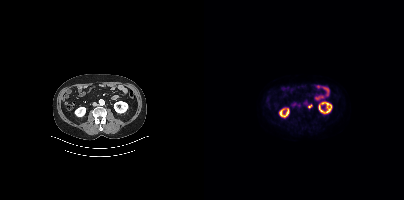
Findings: Coordinates are pixels of the whole 404×200 image, on the PET (right) panel. PSMA-avid tumor lesion bounding box (x1, y1, x2, y2): x1=308 y1=104 x2=311 y2=108.
Technique: Two-panel axial: CT | PSMA PET, 18F tracer.